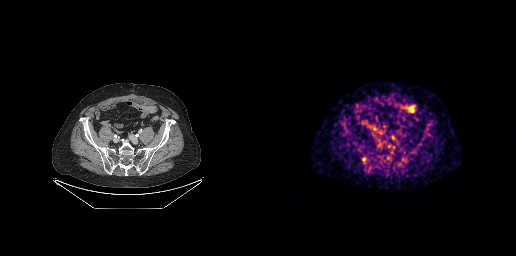
This slice has no annotated PSMA-avid lesion.